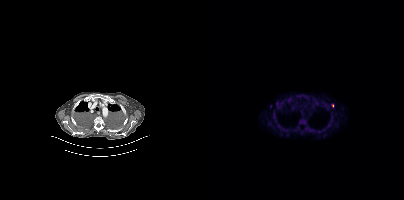
Coordinates are pixels of the whole 404×200 image, on the PET (right) panel. (showing 3 of 5 foci) Small PSMA-avid foci (2 to 4 PET voxels across) near (center x, center y): (332, 105), (270, 106), (276, 103).
modality: PSMA PET/CT | tracer: [18F]PSMA-1007 | view: axial